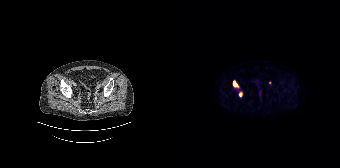
{"modality":"PSMA PET/CT","view":"axial","tracer":"[18F]PSMA-1007","image_size":[340,168],"boxes_on":"pet_panel","coord_format":"x0,y0,x1,y1","lesion_bboxes":[[233,80,239,88],[239,92,242,96]],"small_foci_centers":[[269,83]]}